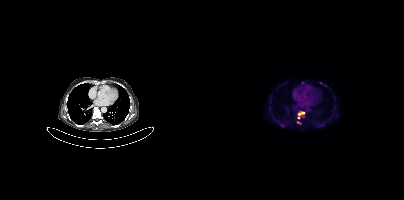
Coordinates are pixels of the whole 404×200 image, on the PET (right) panel. (showing 4 of 6 foci) PSMA-avid tumor lesion bounding boxes (x1, y1, x2, y2): x1=298 y1=112 x2=304 y2=115 / x1=297 y1=121 x2=301 y2=124. Small PSMA-avid foci (2 to 4 PET voxels across) near (center x, center y): (299, 117) / (320, 82). Left: CT. Right: PSMA PET, same axial level, 18F tracer. PET matrix 200×200, 4.1 mm in-plane voxel size.